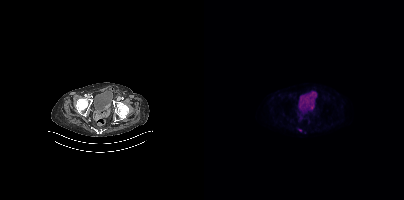
Coordinates are pixels of the whole 404×200 image, on the PET (right) panel. Small PSMA-avid focus (2 to 4 PET voxels across) near (center x, center y): (300, 130).